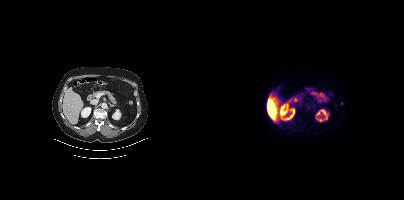
Coordinates are pixels of the whole 404×200 image, on the PET (right) panel. Small PSMA-avid focus (2 to 4 PET voxels across) near (center x, center y): (341, 103). Paired axial CT (left) and PSMA PET (right), 18F tracer. Slice 207 of 444.